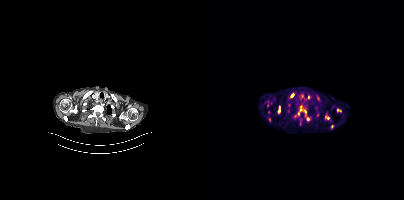
{"modality":"PSMA PET/CT","view":"axial","tracer":"18F-PSMA","image_size":[404,200],"boxes_on":"pet_panel","coord_format":"x0,y0,x1,y1","partial":true,"lesion_bboxes":[[295,105,309,120],[269,118,271,122]],"small_foci_centers":[[292,95],[308,97],[288,104],[288,98]]}